Left: CT. Right: PSMA PET, same axial level, 18F tracer. Slice 240 of 429.
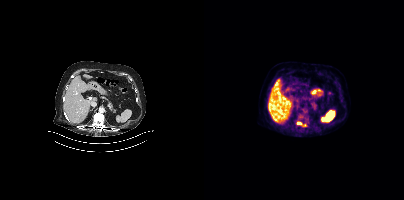
Coordinates are pixels of the whole 404×200 image, on the PET (right) panel. PSMA-avid tumor lesion bounding boxes:
| # | x0 | y0 | x1 | y1 |
|---|---|---|---|---|
| 1 | 297 | 122 | 307 | 126 |